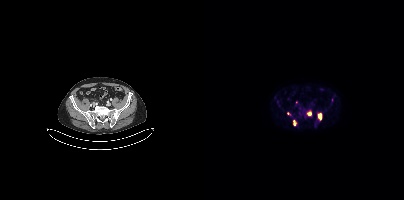
Two-panel axial: CT | PSMA PET, [18F]PSMA-1007 tracer. Acquired on Siemens Biograph mCT Flow 20. Slice position z = -1397 mm. PET matrix 200×200, 4.1 mm in-plane voxel size. Coordinates are pixels of the whole 404×200 image, on the PET (right) panel. (showing 3 of 4 foci) PSMA-avid tumor lesion bounding boxes (x0,y0,x1,y1): [317,114,322,120], [293,121,296,125], [308,111,310,115].